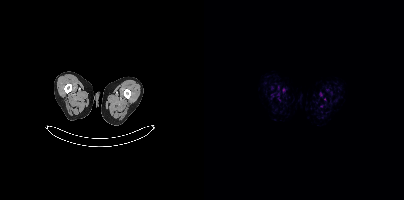
- Left: CT. Right: PSMA PET, same axial level, 18F-PSMA tracer
- PET matrix 200×200, 4.1 mm in-plane voxel size
Findings: This slice has no annotated PSMA-avid lesion.